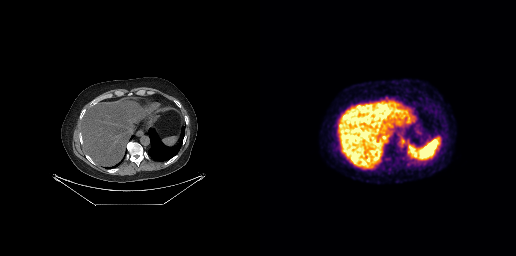
Negative for PSMA-avid disease on this slice. Paired axial CT (left) and PSMA PET (right), 18F tracer. PET matrix 256×256, 2.7 mm in-plane voxel size.